Two-panel axial: CT | PSMA PET, 68Ga tracer. Acquired on Siemens Biograph mCT Flow 20. Slice 76 of 397.
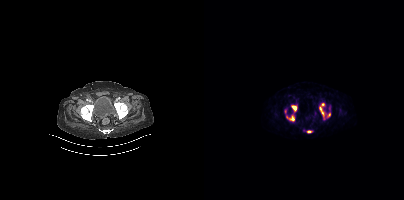
No PSMA-avid tumor lesions on this slice.